- Two-panel axial: CT | PSMA PET, 18F-PSMA tracer
- acquired on Siemens Biograph mCT Flow 20
- slice 252 of 389
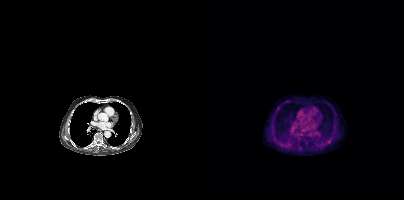
Findings: Only PSMA-avid lesion pieces thinner than 2 PET voxels on this slice (not listed).